Technique: Two-panel axial: CT | PSMA PET, [18F]PSMA-1007 tracer. acquired on Siemens Biograph mCT Flow 20.
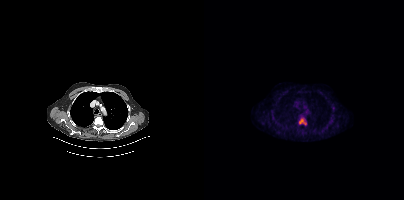
Findings: Coordinates are pixels of the whole 404×200 image, on the PET (right) panel. PSMA-avid tumor lesion bounding box (x0, y0)-(x1, y1): (299, 118)-(306, 125).